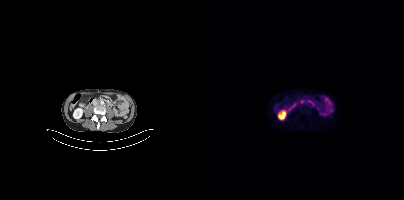
{"modality":"PSMA PET/CT","view":"axial","tracer":"18F-PSMA","image_size":[404,200],"boxes_on":"pet_panel","coord_format":"x0,y0,x1,y1","lesion_bboxes":[],"small_foci_centers":[[301,101]]}